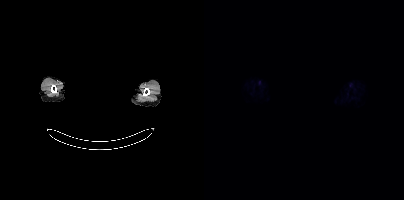
Findings: Negative for PSMA-avid disease on this slice.
- an anonymization step blacked out a rectangle over the head in this scan
- Paired axial CT (left) and PSMA PET (right), 18F tracer
- PET matrix 200×200, 4.1 mm in-plane voxel size